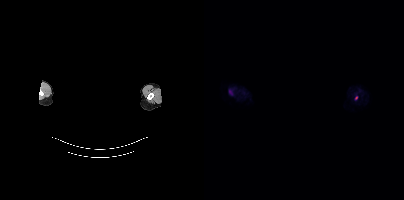
Findings: Coordinates are pixels of the whole 404×200 image, on the PET (right) panel. Small PSMA-avid focus (2 to 4 PET voxels across) near (center x, center y): (356, 97).
Technique: Paired axial CT (left) and PSMA PET (right), 18F-PSMA tracer. PET matrix 200×200, 4.1 mm in-plane voxel size.
Note: Face de-identified by blanking a block of the head.